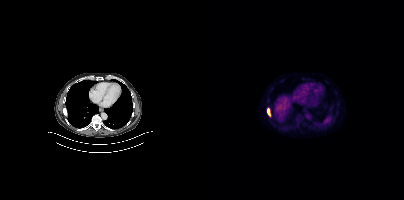
- Left: CT. Right: PSMA PET, same axial level, 18F tracer
- slice position z = -601 mm
Findings: Coordinates are pixels of the whole 404×200 image, on the PET (right) panel. PSMA-avid tumor lesion bounding box (x0,y0,x1,y1): [267,108,270,116].